Two-panel axial: CT | PSMA PET, [68Ga]Ga-PSMA-11 tracer.
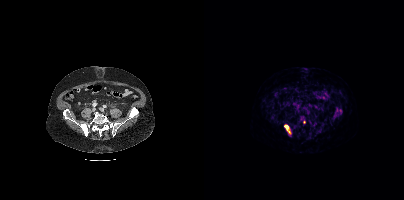
Coordinates are pixels of the whole 404×200 image, on the PET (right) panel. (showing 3 of 4 foci) PSMA-avid tumor lesion bounding box (x0, y0)-(x1, y1): (284, 125)-(291, 134). Small PSMA-avid foci (2 to 4 PET voxels across) near (center x, center y): (340, 110) | (304, 122).